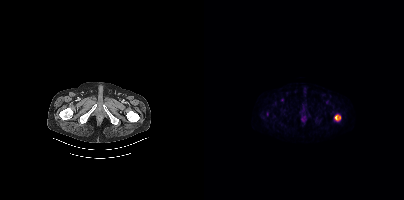
Coordinates are pixels of the whole 404×200 image, on the PET (right) panel. PSMA-avid tumor lesion bounding boxes:
| # | x0 | y0 | x1 | y1 |
|---|---|---|---|---|
| 1 | 335 | 115 | 340 | 120 |
Small PSMA-avid focus (2 to 4 PET voxels across) near (center x, center y): (282, 100).
Left: CT. Right: PSMA PET, same axial level, 18F-PSMA tracer. PET matrix 200×200, 4.1 mm in-plane voxel size.